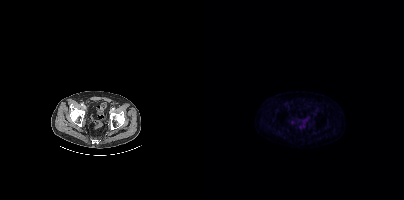
Technique: Paired axial CT (left) and PSMA PET (right), 18F tracer. slice position z = -1529 mm. PET matrix 200×200, 4.1 mm in-plane voxel size.
Findings: This slice has no annotated PSMA-avid lesion.